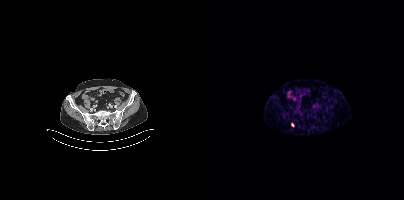
Coordinates are pixels of the whole 404×200 image, on the PET (right) panel. Small PSMA-avid focus (2 to 4 PET voxels across) near (center x, center y): (292, 124).